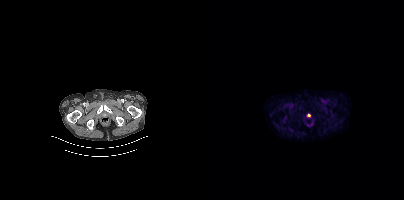
Two-panel axial: CT | PSMA PET, 18F-PSMA tracer. PET matrix 200×200, 4.1 mm in-plane voxel size. Coordinates are pixels of the whole 404×200 image, on the PET (right) panel. Small PSMA-avid focus (2 to 4 PET voxels across) near (center x, center y): (309, 115).